modality: PSMA PET/CT | tracer: [18F]PSMA-1007 | view: axial | de-identification: head region blanked (face removed)
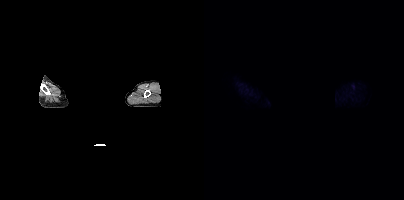
Negative for PSMA-avid disease on this slice.